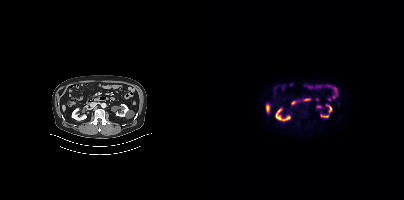
No PSMA-avid tumor lesions on this slice.
modality: PSMA PET/CT | tracer: 18F | view: axial